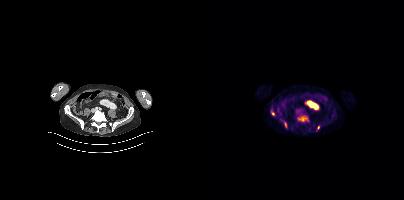
{"modality":"PSMA PET/CT","view":"axial","tracer":"18F-PSMA","image_size":[404,200],"boxes_on":"pet_panel","coord_format":"x0,y0,x1,y1","partial":true,"lesion_bboxes":[[298,116,308,121],[282,120,287,128],[271,111,274,115]]}